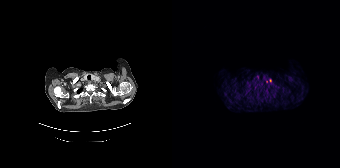
Coordinates are pixels of the whole 340×168 image, on the PET (right) panel. (showing 1 of 2 foci) Small PSMA-avid focus (2 to 4 PET voxels across) near (center x, center y): (270, 80).